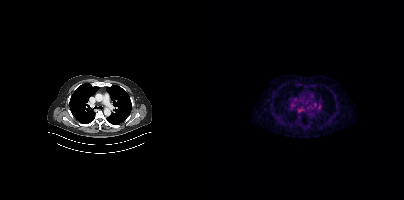
modality: PSMA PET/CT | tracer: [68Ga]Ga-PSMA-11 | view: axial
Only PSMA-avid lesion pieces thinner than 2 PET voxels on this slice (not listed).